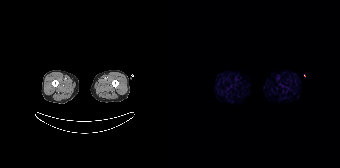
Left: CT. Right: PSMA PET, same axial level, [68Ga]Ga-PSMA-11 tracer. Acquired on Siemens Biograph 64-4R TruePoint. This slice has no annotated PSMA-avid lesion.